Head region blanked for anonymization (face removed).
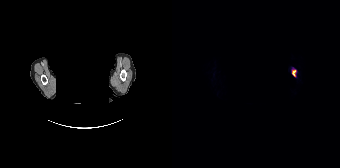
Coordinates are pixels of the whole 340×168 image, on the PET (right) panel. PSMA-avid tumor lesion bounding box (x0, y0)-(x1, y1): (292, 69)-(296, 76).